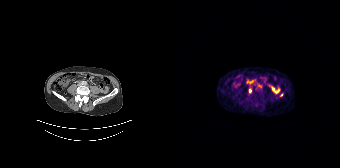
Coordinates are pixels of the whole 340×168 image, on the PET (right) panel. Small PSMA-avid foci (2 to 4 PET voxels across) near (center x, center y): (250, 90) | (281, 94). Two-panel axial: CT | PSMA PET, [68Ga]Ga-PSMA-11 tracer. Acquired on Siemens Biograph 64-4R TruePoint. Slice position z = -800 mm.